Two-panel axial: CT | PSMA PET, 18F tracer. Acquired on Siemens Biograph mCT Flow 20. Slice 245 of 444.
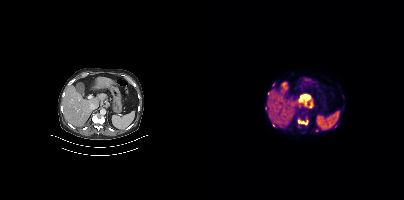
Coordinates are pixels of the whole 404×200 image, on the PET (right) panel. PSMA-avid tumor lesion bounding box (x0,y0,x1,y1): [298,120,307,124].